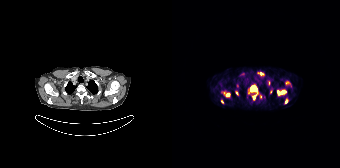
Coordinates are pixels of the whole 340×168 image, on the PET (right) panel. PSMA-avid tumor lesion bounding boxes (partial; 3 more foci not listed):
| # | x0 | y0 | x1 | y1 |
|---|---|---|---|---|
| 1 | 250 | 86 | 257 | 91 |
| 2 | 277 | 90 | 285 | 94 |
Small PSMA-avid foci (2 to 4 PET voxels across) near (center x, center y): (227, 94); (254, 97); (236, 92); (286, 101).
Left: CT. Right: PSMA PET, same axial level, 68Ga-PSMA tracer. Slice position z = -314 mm.